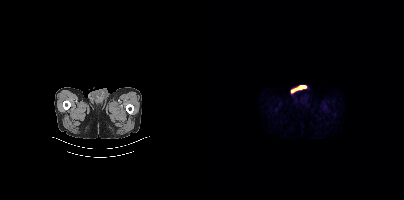
No PSMA-avid tumor lesions on this slice.